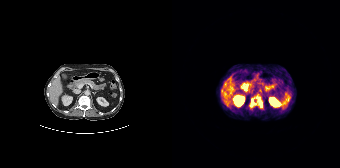
{"modality":"PSMA PET/CT","view":"axial","tracer":"68Ga-PSMA","image_size":[340,168],"boxes_on":"pet_panel","coord_format":"x0,y0,x1,y1","lesion_bboxes":[[249,95,262,107]]}